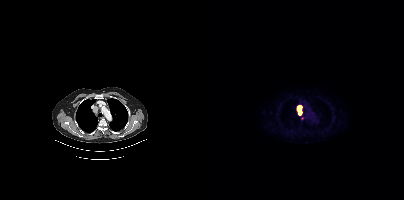
{"modality":"PSMA PET/CT","view":"axial","tracer":"18F","image_size":[404,200],"boxes_on":"pet_panel","coord_format":"x0,y0,x1,y1","lesion_bboxes":[[298,109,301,114]],"small_foci_centers":[[302,118]]}